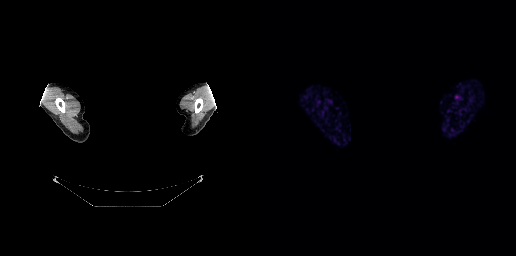
This slice has no annotated PSMA-avid lesion.
modality: PSMA PET/CT | tracer: [68Ga]Ga-PSMA-11 | view: axial | de-identification: head region blacked out before release